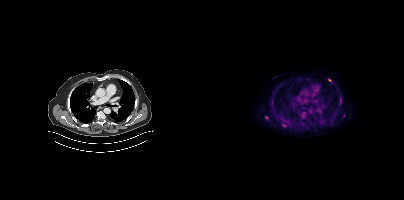
Paired axial CT (left) and PSMA PET (right), [18F]PSMA-1007 tracer. Acquired on Siemens Biograph mCT Flow 20. PET matrix 200×200, 4.1 mm in-plane voxel size. Coordinates are pixels of the whole 404×200 image, on the PET (right) panel. PSMA-avid tumor lesion bounding box (x0,y0,x1,y1): [340,98,341,104]. Small PSMA-avid foci (2 to 4 PET voxels across) near (center x, center y): (302, 114) (344, 116) (266, 117) (331, 119) (329, 80) (283, 125).